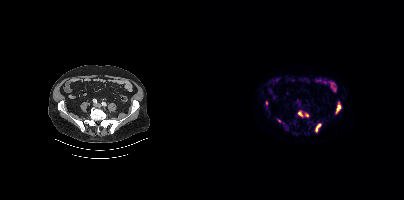
Findings: Coordinates are pixels of the whole 404×200 image, on the PET (right) panel. (showing 5 of 7 foci) PSMA-avid tumor lesion bounding boxes (x0, y0)-(x1, y1): (335, 102)-(341, 113) | (315, 124)-(320, 132). Small PSMA-avid foci (2 to 4 PET voxels across) near (center x, center y): (299, 113) | (266, 103) | (279, 120).
- Paired axial CT (left) and PSMA PET (right), 18F-PSMA tracer
- PET matrix 200×200, 4.1 mm in-plane voxel size